Technique: Paired axial CT (left) and PSMA PET (right), [18F]PSMA-1007 tracer. acquired on Siemens Biograph mCT Flow 20. slice 26 of 409. PET matrix 200×200, 4.1 mm in-plane voxel size.
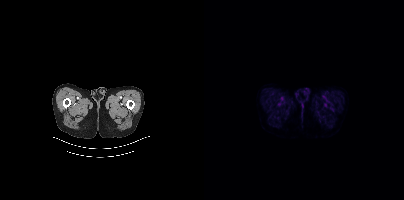
Findings: Negative for PSMA-avid disease on this slice.